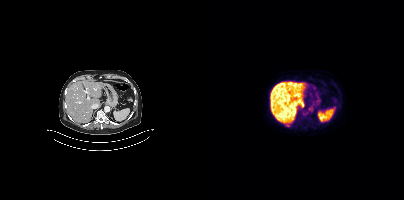
{"modality":"PSMA PET/CT","view":"axial","tracer":"18F-PSMA","image_size":[404,200],"boxes_on":"pet_panel","coord_format":"x0,y0,x1,y1","lesion_bboxes":[[285,124,289,126]],"small_foci_centers":[[305,112]]}